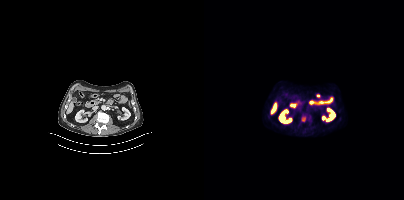
{"modality":"PSMA PET/CT","view":"axial","tracer":"18F-PSMA","image_size":[404,200],"boxes_on":"pet_panel","coord_format":"x0,y0,x1,y1","lesion_bboxes":[[301,116,305,121]]}